- Two-panel axial: CT | PSMA PET, 18F tracer
- acquired on Siemens Biograph mCT Flow 20
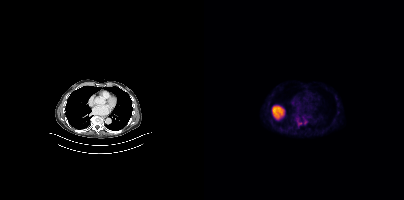
Findings: Coordinates are pixels of the whole 404×200 image, on the PET (right) panel. Small PSMA-avid foci (2 to 4 PET voxels across) near (center x, center y): (299, 123); (305, 122).